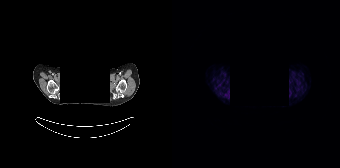
Left: CT. Right: PSMA PET, same axial level, [68Ga]Ga-PSMA-11 tracer. Slice position z = -115 mm. Face de-identified by blanking a block of the head. No tumor lesions annotated on this slice.